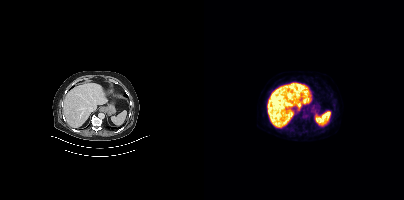
No PSMA-avid tumor lesions on this slice. Left: CT. Right: PSMA PET, same axial level, [18F]PSMA-1007 tracer. Slice 243 of 405. PET matrix 200×200, 4.1 mm in-plane voxel size.